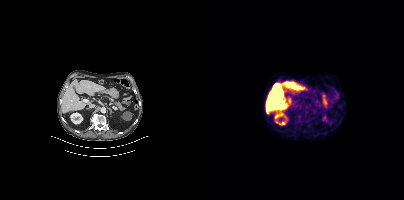
{"modality":"PSMA PET/CT","view":"axial","tracer":"18F-PSMA","image_size":[404,200],"boxes_on":"pet_panel","coord_format":"x0,y0,x1,y1","psma_avid_lesions":false}